- Two-panel axial: CT | PSMA PET, 68Ga tracer
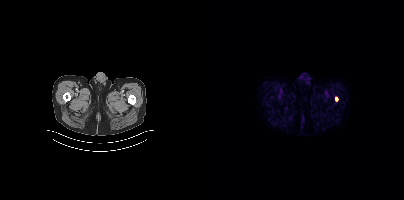
Findings: Coordinates are pixels of the whole 404×200 image, on the PET (right) panel. Small PSMA-avid focus (2 to 4 PET voxels across) near (center x, center y): (336, 98).